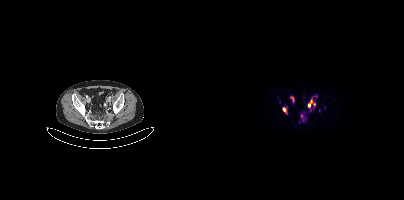
Paired axial CT (left) and PSMA PET (right), [68Ga]Ga-PSMA-11 tracer. Coordinates are pixels of the whole 404×200 image, on the PET (right) panel. (showing 6 of 7 foci) PSMA-avid tumor lesion bounding boxes (x0, y0)-(x1, y1): (308, 99)-(315, 107); (301, 114)-(303, 118); (291, 97)-(293, 101). Small PSMA-avid foci (2 to 4 PET voxels across) near (center x, center y): (284, 109); (319, 110); (310, 110).